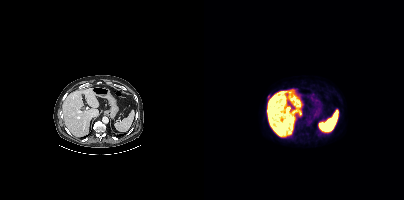
Two-panel axial: CT | PSMA PET, 18F tracer. Acquired on Siemens Biograph mCT Flow 20. PET matrix 200×200, 4.1 mm in-plane voxel size. Coordinates are pixels of the whole 404×200 image, on the PET (right) panel. Small PSMA-avid focus (2 to 4 PET voxels across) near (center x, center y): (269, 96).